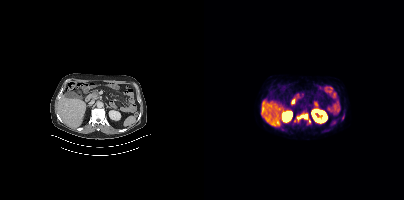
Two-panel axial: CT | PSMA PET, [18F]PSMA-1007 tracer. Coordinates are pixels of the whole 404×200 image, on the PET (right) panel. Small PSMA-avid foci (2 to 4 PET voxels across) near (center x, center y): (306, 116) | (300, 116).